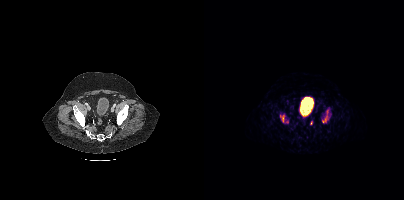
{"modality":"PSMA PET/CT","view":"axial","tracer":"[68Ga]Ga-PSMA-11","image_size":[404,200],"boxes_on":"pet_panel","coord_format":"x0,y0,x1,y1","partial":true,"lesion_bboxes":[[321,107,331,123],[282,115,284,121]]}